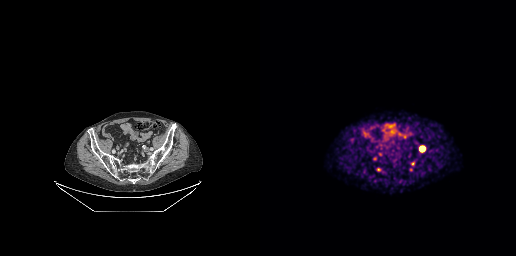
Two-panel axial: CT | PSMA PET, 68Ga tracer. Acquired on GE Discovery 690. PET matrix 256×256, 2.7 mm in-plane voxel size.
Coordinates are pixels of the whole 516×256 image, on the PET (right) panel. PSMA-avid tumor lesion bounding boxes (partial; 1 more focus not listed):
| # | x0 | y0 | x1 | y1 |
|---|---|---|---|---|
| 1 | 376 | 168 | 381 | 171 |
| 2 | 420 | 147 | 424 | 150 |
| 3 | 350 | 138 | 353 | 142 |
Small PSMA-avid foci (2 to 4 PET voxels across) near (center x, center y): (413, 162); (374, 158).